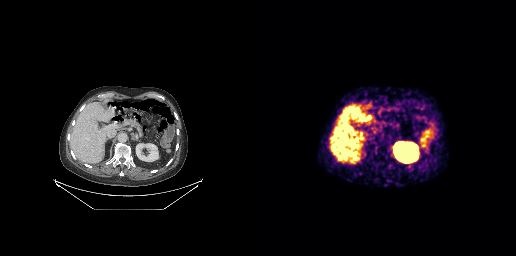
Negative for PSMA-avid disease on this slice. Paired axial CT (left) and PSMA PET (right), [68Ga]Ga-PSMA-11 tracer. Slice 179 of 299.